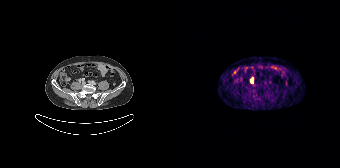
Coordinates are pixels of the whole 340×168 image, on the PET (right) panel. PSMA-avid tumor lesion bounding box (x1, y1, x2, y2): x1=250 y1=78 x2=253 y2=83.
modality: PSMA PET/CT | tracer: 68Ga | view: axial | PET matrix: 168×168